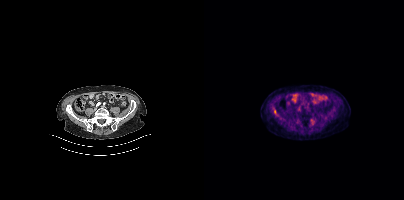
Coordinates are pixels of the whole 404×200 image, on the PET (right) panel. PSMA-avid tumor lesion bounding box (x0, y0)-(x1, y1): (274, 108)-(276, 113).